modality: PSMA PET/CT | tracer: 18F-PSMA | view: axial
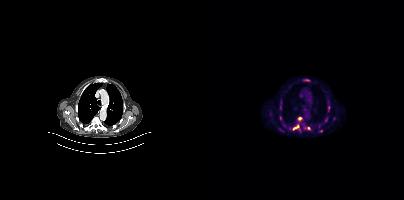
Coordinates are pixels of the whole 404×200 image, on the PET (right) panel. (showing 8 of 9 foci) PSMA-avid tumor lesion bounding boxes (x1, y1, x2, y2): x1=292 y1=117 x2=302 y2=132 | x1=302 y1=123 x2=310 y2=130 | x1=324 y1=117 x2=328 y2=122 | x1=306 y1=79 x2=310 y2=81. Small PSMA-avid foci (2 to 4 PET voxels across) near (center x, center y): (280, 117) | (328, 109) | (328, 105) | (321, 130).